Technique: Paired axial CT (left) and PSMA PET (right), 18F-PSMA tracer.
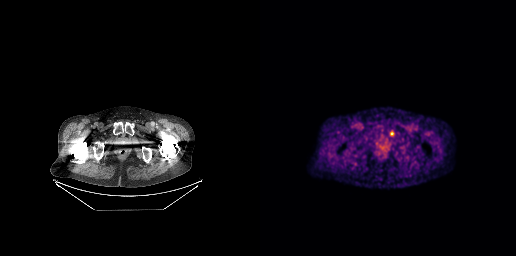
Findings: Coordinates are pixels of the whole 516×256 image, on the PET (right) panel. PSMA-avid tumor lesion bounding box (x0,y0,x1,y1): [390,130,394,136].